Paired axial CT (left) and PSMA PET (right), [18F]PSMA-1007 tracer. Acquired on Siemens Biograph mCT Flow 20. Slice position z = -1540 mm. PET matrix 200×200, 4.1 mm in-plane voxel size.
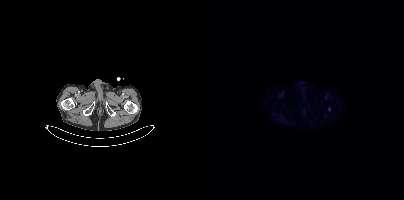
Coordinates are pixels of the whole 404×200 image, on the PET (right) panel. Small PSMA-avid focus (2 to 4 PET voxels across) near (center x, center y): (329, 109).